Left: CT. Right: PSMA PET, same axial level, 18F-PSMA tracer. Acquired on GE Discovery 690.
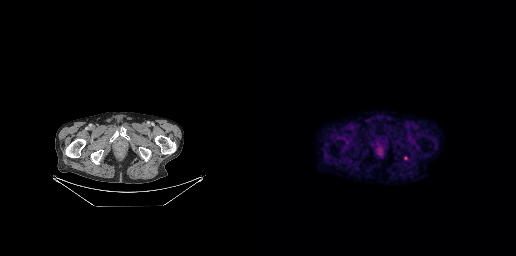
Coordinates are pixels of the whole 516×256 image, on the PET (right) panel. PSMA-avid tumor lesion bounding boxes:
| # | x0 | y0 | x1 | y1 |
|---|---|---|---|---|
| 1 | 404 | 156 | 408 | 160 |